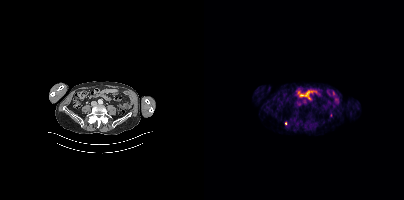
{"modality":"PSMA PET/CT","view":"axial","tracer":"18F","image_size":[404,200],"boxes_on":"pet_panel","coord_format":"x0,y0,x1,y1","lesion_bboxes":[],"small_foci_centers":[[286,123]]}